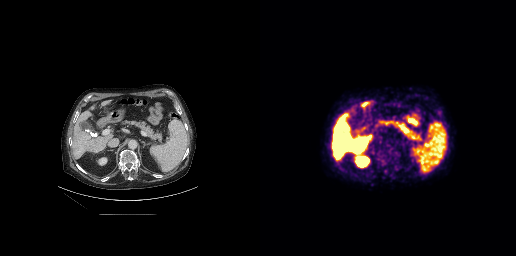
Technique: Paired axial CT (left) and PSMA PET (right), 18F tracer. slice position z = -382 mm.
Findings: Coordinates are pixels of the whole 516×256 image, on the PET (right) panel. (showing 3 of 4 foci) PSMA-avid tumor lesion bounding boxes (x1, y1, x2, y2): x1=378 y1=148 x2=392 y2=168 / x1=434 y1=108 x2=442 y2=118 / x1=383 y1=167 x2=388 y2=172.